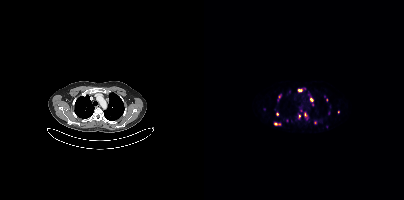
Coordinates are pixels of the whole 404×200 image, on the PET (right) panel. (showing 13 of 18 foci) PSMA-avid tumor lesion bounding boxes (x0, y0)-(x1, y1): (305, 113)-(307, 119) / (324, 96)-(327, 100). Small PSMA-avid foci (2 to 4 PET voxels across) near (center x, center y): (299, 90) / (311, 99) / (279, 96) / (276, 124) / (338, 112) / (328, 113) / (299, 116) / (315, 122) / (289, 91) / (308, 93) / (277, 113).
modality: PSMA PET/CT | tracer: 68Ga-PSMA | view: axial